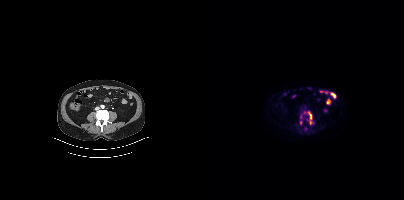
Technique: Paired axial CT (left) and PSMA PET (right), 18F-PSMA tracer. slice 122 of 367. PET matrix 200×200, 4.1 mm in-plane voxel size.
Findings: Coordinates are pixels of the whole 404×200 image, on the PET (right) panel. (showing 1 of 2 foci) PSMA-avid tumor lesion bounding box (x0,y0,x1,y1): [309,112,311,119].